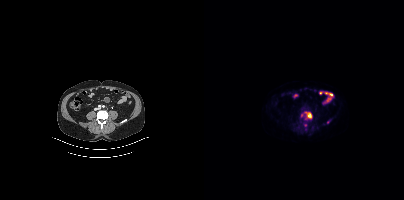
modality: PSMA PET/CT | tracer: 18F-PSMA | view: axial | PET matrix: 200×200
Coordinates are pixels of the whole 404×200 image, on the PET (right) panel. PSMA-avid tumor lesion bounding box (x0,y0,x1,y1): [307,113,311,117].